modality: PSMA PET/CT | tracer: [18F]PSMA-1007 | view: axial
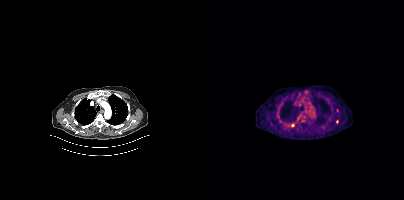
Coordinates are pixels of the whole 404×200 image, on the PET (right) panel. (showing 1 of 2 foci) Small PSMA-avid focus (2 to 4 PET voxels across) near (center x, center y): (337, 121).